- Two-panel axial: CT | PSMA PET, 18F tracer
- acquired on GE Discovery 690
- slice position z = -429 mm
- PET matrix 256×256, 2.7 mm in-plane voxel size
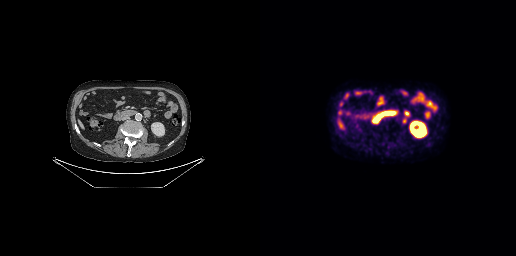
Findings: Coordinates are pixels of the whole 516×256 image, on the PET (right) panel. PSMA-avid tumor lesion bounding box (x0,y0,x1,y1): [402,118,406,123].